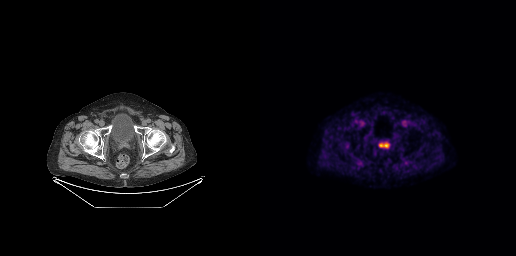
Paired axial CT (left) and PSMA PET (right), 18F tracer. Slice 58 of 263. Coordinates are pixels of the whole 516×256 image, on the PET (right) panel. Small PSMA-avid foci (2 to 4 PET voxels across) near (center x, center y): (385, 145); (381, 145).